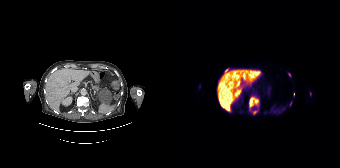
Coordinates are pixels of the whole 340×168 image, on the PET (right) panel. (showing 4 of 6 foci) PSMA-avid tumor lesion bounding box (x1, y1, x2, y2): x1=249 y1=95 x2=259 y2=114. Small PSMA-avid foci (2 to 4 PET voxels across) near (center x, center y): (226, 69) | (289, 74) | (290, 104). Paired axial CT (left) and PSMA PET (right), [18F]PSMA-1007 tracer. Slice position z = -1060 mm.